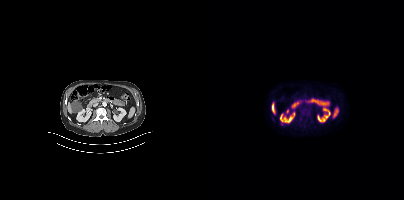
Negative for PSMA-avid disease on this slice.